- Paired axial CT (left) and PSMA PET (right), 18F-PSMA tracer
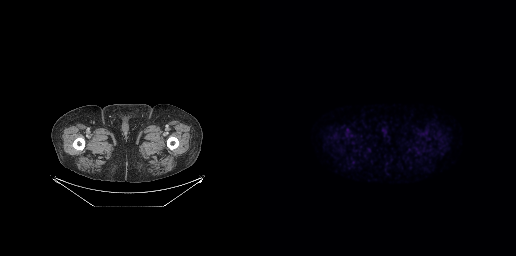
Findings: Negative for PSMA-avid disease on this slice.